modality: PSMA PET/CT | tracer: 18F | view: axial
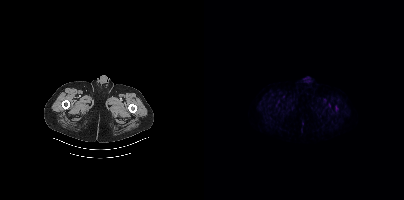
Coordinates are pixels of the whole 404×200 image, on the PET (right) panel. PSMA-avid tumor lesion bounding box (x0, y0)-(x1, y1): (335, 107)-(338, 111).